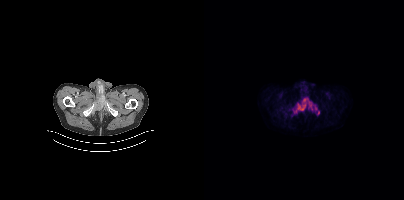
{"image_size":[404,200],"boxes_on":"pet_panel","coord_format":"x0,y0,x1,y1","lesion_bboxes":[[293,98,313,113],[315,105,317,110]],"small_foci_centers":[[305,89],[318,112]],"modality":"PSMA PET/CT","view":"axial","tracer":"18F"}